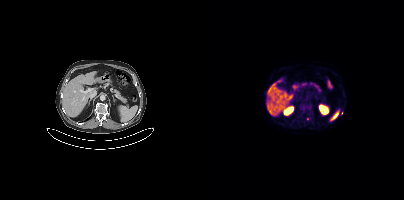
- Left: CT. Right: PSMA PET, same axial level, 18F-PSMA tracer
- acquired on Siemens Biograph mCT Flow 20
- slice 213 of 419
- PET matrix 200×200, 4.1 mm in-plane voxel size
Findings: Only PSMA-avid lesion pieces thinner than 2 PET voxels on this slice (not listed).